Technique: Left: CT. Right: PSMA PET, same axial level, [18F]PSMA-1007 tracer.
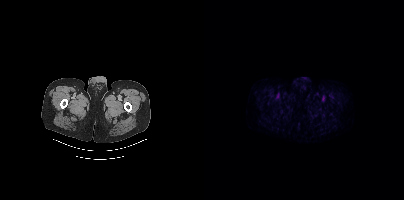
Findings: This slice has no annotated PSMA-avid lesion.